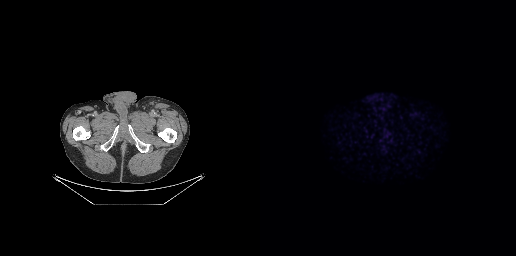
Findings: Negative for PSMA-avid disease on this slice.
Technique: Left: CT. Right: PSMA PET, same axial level, [18F]PSMA-1007 tracer. acquired on GE Discovery 690. PET matrix 256×256, 2.7 mm in-plane voxel size.